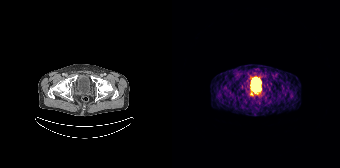
Coordinates are pixels of the whole 340×168 image, on the PET (right) panel. PSMA-avid tumor lesion bounding box (x1, y1, x2, y2): x1=249 y1=92 x2=253 y2=96.